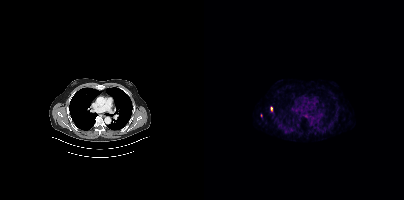
Findings: Coordinates are pixels of the whole 404×200 image, on the PET (right) panel. (showing 1 of 2 foci) Small PSMA-avid focus (2 to 4 PET voxels across) near (center x, center y): (271, 108).
- Left: CT. Right: PSMA PET, same axial level, [68Ga]Ga-PSMA-11 tracer
- acquired on Siemens Biograph mCT Flow 20